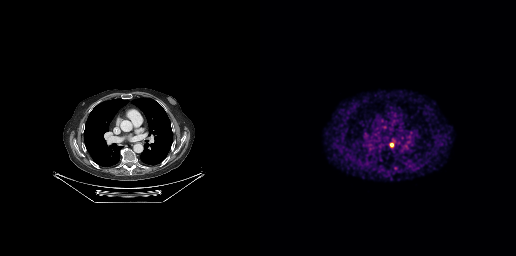
modality: PSMA PET/CT | tracer: [68Ga]Ga-PSMA-11 | view: axial
Coordinates are pixels of the whole 516×256 image, on the PET (right) panel. Small PSMA-avid focus (2 to 4 PET voxels across) near (center x, center y): (391, 144).